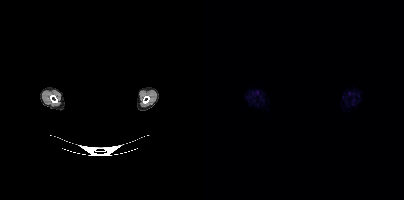
Negative for PSMA-avid disease on this slice. The face region was removed for patient privacy by blanking a rectangle over the head. Paired axial CT (left) and PSMA PET (right), 18F-PSMA tracer.